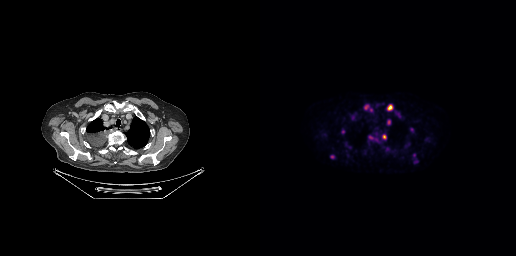
Left: CT. Right: PSMA PET, same axial level, 18F tracer. Acquired on GE Discovery 690. PET matrix 256×256, 2.7 mm in-plane voxel size.
Coordinates are pixels of the whole 516×256 image, on the PET (right) panel. PSMA-avid tumor lesion bounding boxes (partial; 2 more foci not listed):
| # | x0 | y0 | x1 | y1 |
|---|---|---|---|---|
| 1 | 386 | 104 | 393 | 111 |
| 2 | 387 | 119 | 391 | 125 |
| 3 | 382 | 133 | 386 | 139 |
| 4 | 395 | 112 | 400 | 117 |
| 5 | 365 | 105 | 368 | 109 |
Small PSMA-avid foci (2 to 4 PET voxels across) near (center x, center y): (332, 156); (370, 137); (343, 131).